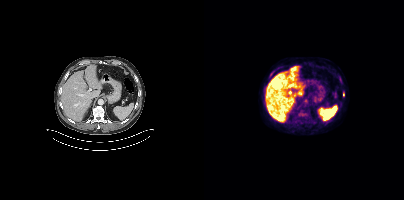
Technique: Paired axial CT (left) and PSMA PET (right), 18F-PSMA tracer.
Findings: Coordinates are pixels of the whole 404×200 image, on the PET (right) panel. Small PSMA-avid focus (2 to 4 PET voxels across) near (center x, center y): (343, 94).